Left: CT. Right: PSMA PET, same axial level, 18F tracer.
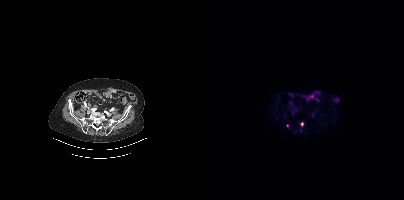
Coordinates are pixels of the whole 404×200 image, on the PET (right) panel. PSMA-avid tumor lesion bounding box (x0, y0)-(x1, y1): (300, 122)-(303, 126). Small PSMA-avid focus (2 to 4 PET voxels across) near (center x, center y): (287, 125).